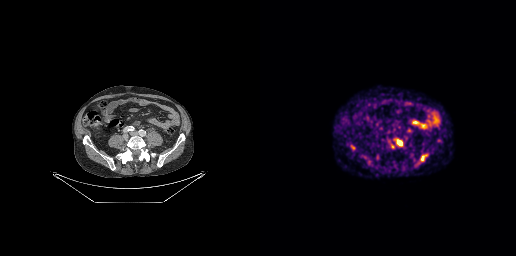
Coordinates are pixels of the whole 516×256 image, on the PET (right) panel. PSMA-avid tumor lesion bounding boxes:
| # | x0 | y0 | x1 | y1 |
|---|---|---|---|---|
| 1 | 397 | 140 | 402 | 145 |
| 2 | 390 | 143 | 395 | 148 |
| 3 | 421 | 154 | 428 | 158 |
| 4 | 351 | 145 | 355 | 149 |
Left: CT. Right: PSMA PET, same axial level, 68Ga tracer. Slice 91 of 263. PET matrix 256×256, 2.7 mm in-plane voxel size.